- Left: CT. Right: PSMA PET, same axial level, 18F tracer
- slice position z = -454 mm
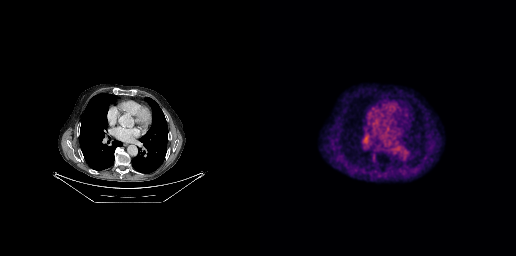
Findings: No PSMA-avid tumor lesions on this slice.